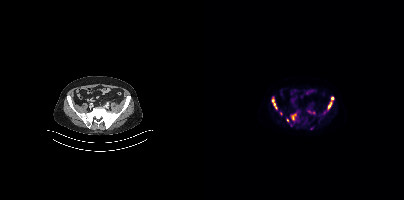
Technique: Two-panel axial: CT | PSMA PET, [18F]PSMA-1007 tracer. PET matrix 200×200, 4.1 mm in-plane voxel size.
Findings: Coordinates are pixels of the whole 404×200 image, on the PET (right) panel. PSMA-avid tumor lesion bounding boxes (x0, y0)-(x1, y1): (327, 96)-(334, 109); (272, 97)-(277, 109); (291, 112)-(297, 120); (308, 110)-(315, 114). Small PSMA-avid foci (2 to 4 PET voxels across) near (center x, center y): (281, 113); (287, 120); (311, 128).